modality: PSMA PET/CT | tracer: 18F-PSMA | view: axial | PET matrix: 200×200
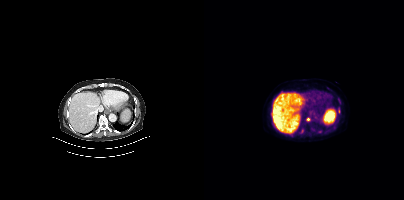
Coordinates are pixels of the whole 404×200 image, on the PET (right) panel. PSMA-avid tumor lesion bounding boxes (x1, y1, x2, y2): x1=300 y1=129 x2=303 y2=133; x1=338 y1=109 x2=340 y2=113. Small PSMA-avid foci (2 to 4 PET voxels across) near (center x, center y): (308, 119); (281, 92).